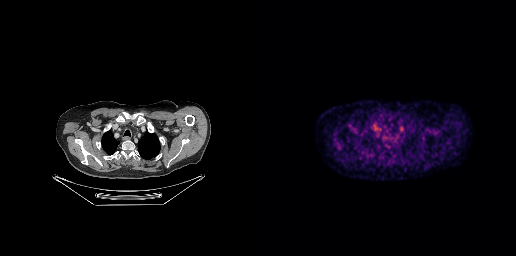
{"modality":"PSMA PET/CT","view":"axial","tracer":"[18F]PSMA-1007","image_size":[516,256],"boxes_on":"pet_panel","coord_format":"x0,y0,x1,y1","psma_avid_lesions":false}